A rectangle over the head was blacked out to remove identifiable facial features.
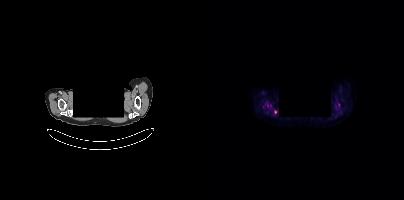
Coordinates are pixels of the whole 404×200 image, on the PET (right) panel. (showing 1 of 2 foci) Small PSMA-avid focus (2 to 4 PET voxels across) near (center x, center y): (275, 111).